Left: CT. Right: PSMA PET, same axial level, 18F-PSMA tracer. A rectangle over the head was blacked out to remove identifiable facial features.
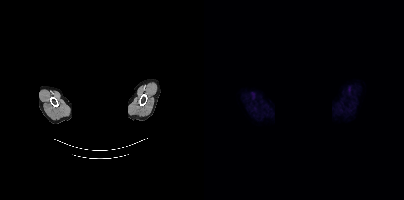
No PSMA-avid tumor lesions on this slice.